modality: PSMA PET/CT | tracer: [68Ga]Ga-PSMA-11 | view: axial
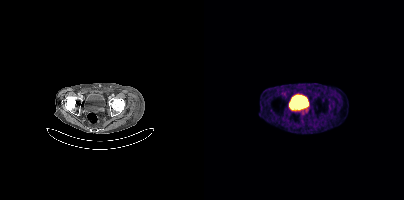
Coordinates are pixels of the whole 404×200 image, on the PET (right) panel. PSMA-avid tumor lesion bounding box (x1, y1, x2, y2): x1=300 y1=109 x2=307 y2=113.